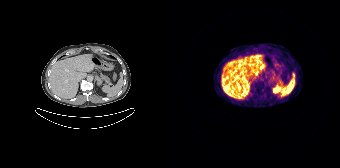
No PSMA-avid tumor lesions on this slice.
modality: PSMA PET/CT | tracer: 68Ga-PSMA | view: axial | PET matrix: 168×168